- Paired axial CT (left) and PSMA PET (right), 18F-PSMA tracer
- slice 4 of 165
- PET matrix 168×168, 4.1 mm in-plane voxel size
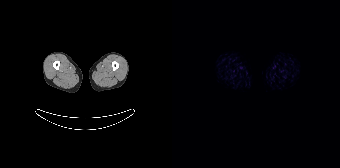
Findings: Negative for PSMA-avid disease on this slice.